Technique: Left: CT. Right: PSMA PET, same axial level, [18F]PSMA-1007 tracer. slice 76 of 395.
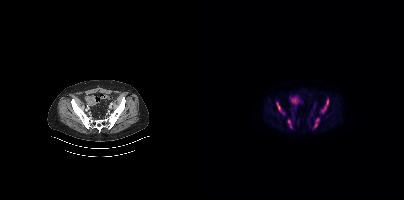
Findings: Coordinates are pixels of the whole 404×200 image, on the PET (right) panel. (showing 5 of 6 foci) PSMA-avid tumor lesion bounding boxes (x0,y0,x1,y1): [322,99,328,112] [276,102,281,111] [288,120,291,128] [314,123,317,127]. Small PSMA-avid focus (2 to 4 PET voxels across) near (center x, center y): (317, 119).